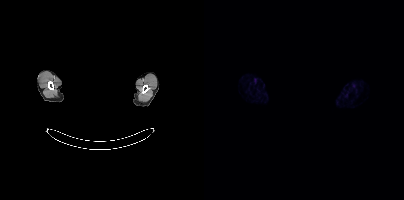
Findings: No PSMA-avid tumor lesions on this slice.
Technique: Two-panel axial: CT | PSMA PET, 68Ga tracer. PET matrix 200×200, 4.1 mm in-plane voxel size.
Note: De-identified by setting a box covering the face to black before release.